Left: CT. Right: PSMA PET, same axial level, 18F tracer. PET matrix 200×200, 4.1 mm in-plane voxel size.
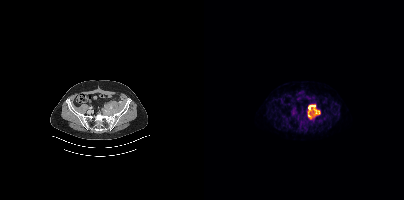
Coordinates are pixels of the whole 404×200 image, on the PET (right) panel. PSMA-avid tumor lesion bounding boxes:
| # | x0 | y0 | x1 | y1 |
|---|---|---|---|---|
| 1 | 307 | 104 | 320 | 119 |